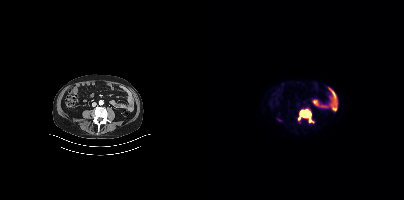
Left: CT. Right: PSMA PET, same axial level, [18F]PSMA-1007 tracer. PET matrix 200×200, 4.1 mm in-plane voxel size.
Coordinates are pixels of the whole 404×200 image, on the PET (right) panel. PSMA-avid tumor lesion bounding boxes:
| # | x0 | y0 | x1 | y1 |
|---|---|---|---|---|
| 1 | 298 | 109 | 314 | 122 |